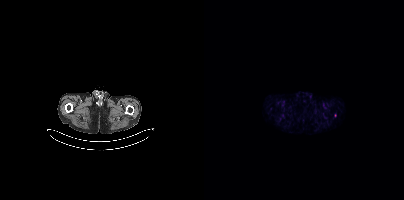
{"modality":"PSMA PET/CT","view":"axial","tracer":"18F-PSMA","image_size":[404,200],"boxes_on":"pet_panel","coord_format":"x0,y0,x1,y1","partial":true,"lesion_bboxes":[]}